Left: CT. Right: PSMA PET, same axial level, 18F-PSMA tracer. Acquired on Siemens Biograph 64-4R TruePoint. Slice 130 of 165.
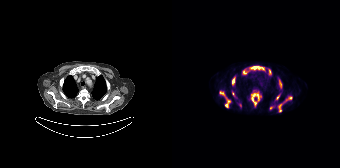
Coordinates are pixels of the whole 340×168 image, on the PET (right) panel. PSMA-avid tumor lesion bounding boxes:
| # | x0 | y0 | x1 | y1 |
|---|---|---|---|---|
| 1 | 251 | 91 | 261 | 106 |
| 2 | 219 | 91 | 230 | 107 |
| 3 | 249 | 66 | 264 | 70 |
| 4 | 278 | 96 | 292 | 112 |
| 5 | 242 | 68 | 249 | 74 |
| 6 | 232 | 76 | 235 | 85 |
| 7 | 279 | 79 | 282 | 88 |
| 8 | 269 | 69 | 271 | 74 |
| 9 | 276 | 95 | 279 | 99 |
Small PSMA-avid foci (2 to 4 PET voxels across) near (center x, center y): (271, 107); (233, 93); (240, 105).